Left: CT. Right: PSMA PET, same axial level, [18F]PSMA-1007 tracer. Slice position z = -1615 mm.
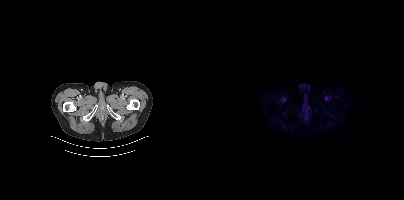
No PSMA-avid tumor lesions on this slice.